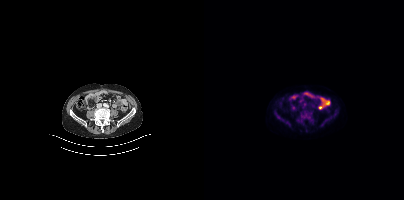
Coordinates are pixels of the whole 404×200 image, on the PET (right) panel. Small PSMA-avid focus (2 to 4 PET voxels across) near (center x, center y): (304, 104).